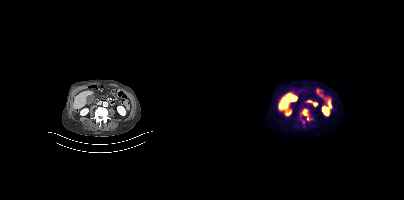
- Left: CT. Right: PSMA PET, same axial level, 18F-PSMA tracer
- slice 133 of 373
- PET matrix 200×200, 4.1 mm in-plane voxel size
Findings: Coordinates are pixels of the whole 404×200 image, on the PET (right) panel. PSMA-avid tumor lesion bounding box (x0, y0)-(x1, y1): (300, 108)-(311, 120). Small PSMA-avid focus (2 to 4 PET voxels across) near (center x, center y): (304, 122).